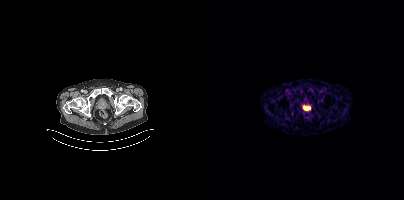
Technique: Left: CT. Right: PSMA PET, same axial level, 68Ga-PSMA tracer. PET matrix 200×200, 4.1 mm in-plane voxel size.
Findings: Coordinates are pixels of the whole 404×200 image, on the PET (right) panel. PSMA-avid tumor lesion bounding box (x0, y0)-(x1, y1): (303, 106)-(310, 109).